Left: CT. Right: PSMA PET, same axial level, 18F tracer. Acquired on Siemens Biograph mCT Flow 20.
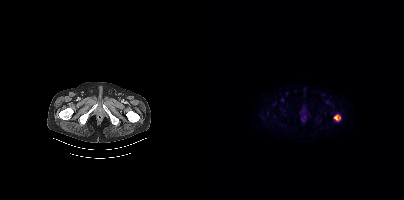
Coordinates are pixels of the whole 404×200 image, on the PET (right) panel. PSMA-avid tumor lesion bounding box (x0,y0,x1,y1): [334,115,340,120]. Small PSMA-avid focus (2 to 4 PET voxels across) near (center x, center y): (282, 99).